modality: PSMA PET/CT | tracer: 18F-PSMA | view: axial | PET matrix: 200×200 | de-identification: privacy mask over head
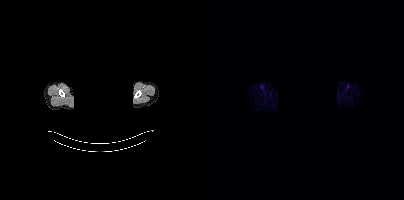
No PSMA-avid tumor lesions on this slice.